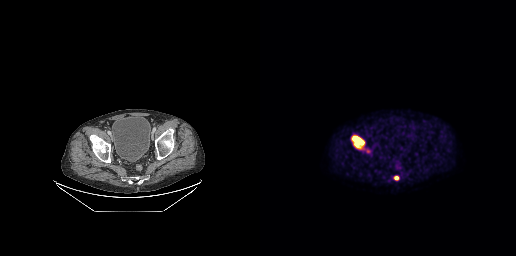
{"image_size":[516,256],"boxes_on":"pet_panel","coord_format":"x0,y0,x1,y1","lesion_bboxes":[[353,136,363,149],[394,176,398,180]],"small_foci_centers":[[368,151]],"modality":"PSMA PET/CT","view":"axial","tracer":"[18F]PSMA-1007"}